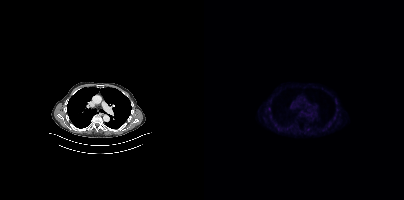
Paired axial CT (left) and PSMA PET (right), [18F]PSMA-1007 tracer. No tumor lesions annotated on this slice.